Left: CT. Right: PSMA PET, same axial level, [18F]PSMA-1007 tracer. Acquired on Siemens Biograph mCT Flow 20. Slice 42 of 423. PET matrix 200×200, 4.1 mm in-plane voxel size.
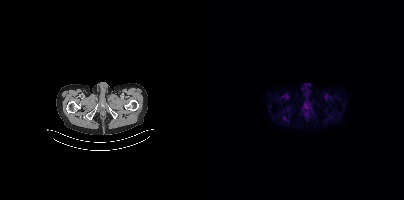
No PSMA-avid tumor lesions on this slice.